Technique: Left: CT. Right: PSMA PET, same axial level, 68Ga tracer.
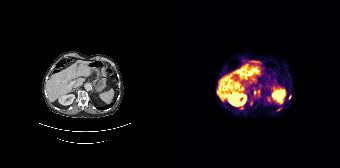
Findings: Coordinates are pixels of the whole 340×168 image, on the PET (right) panel. PSMA-avid tumor lesion bounding boxes (x1, y1, x2, y2): x1=239 y1=107 x2=243 y2=109; x1=258 y1=90 x2=259 y2=95; x1=277 y1=107 x2=282 y2=110. Small PSMA-avid foci (2 to 4 PET voxels across) near (center x, center y): (255, 92); (251, 103); (289, 96).